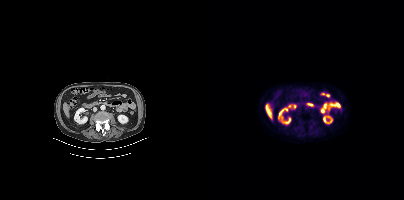
{"image_size":[404,200],"boxes_on":"pet_panel","coord_format":"x0,y0,x1,y1","psma_avid_lesions":false,"modality":"PSMA PET/CT","view":"axial","tracer":"18F-PSMA"}